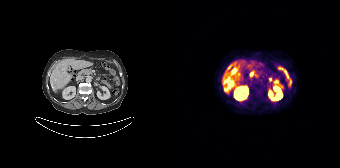
{"modality":"PSMA PET/CT","view":"axial","tracer":"68Ga-PSMA","image_size":[340,168],"boxes_on":"pet_panel","coord_format":"x0,y0,x1,y1","partial":true,"lesion_bboxes":[[229,81,233,87],[233,68,236,72],[225,78,228,82]],"small_foci_centers":[[229,67]]}